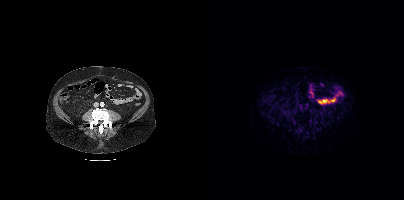
Paired axial CT (left) and PSMA PET (right), 68Ga-PSMA tracer. Slice position z = 469 mm. PET matrix 200×200, 4.1 mm in-plane voxel size. Negative for PSMA-avid disease on this slice.